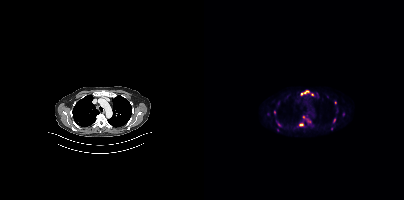
modality: PSMA PET/CT | tracer: 18F | view: axial
Coordinates are pixels of the whole 404×200 image, on the PET (right) panel. (showing 10 of 12 foci) PSMA-avid tumor lesion bounding boxes (x0, y0)-(x1, y1): (301, 90)-(309, 95) | (299, 123)-(303, 126). Small PSMA-avid foci (2 to 4 PET voxels across) near (center x, center y): (335, 102) | (343, 114) | (308, 120) | (312, 94) | (274, 112) | (303, 117) | (334, 120) | (279, 124).